Left: CT. Right: PSMA PET, same axial level, [18F]PSMA-1007 tracer.
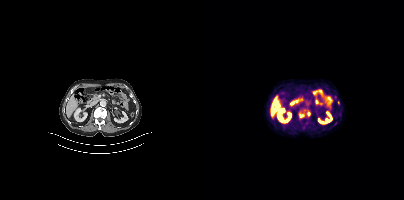
Coordinates are pixels of the whole 404×200 image, on the PET (right) panel. (showing 2 of 3 foci) Small PSMA-avid foci (2 to 4 PET voxels across) near (center x, center y): (301, 115); (308, 114).